Two-panel axial: CT | PSMA PET, [18F]PSMA-1007 tracer. Acquired on Siemens Biograph mCT Flow 20. Slice position z = -763 mm.
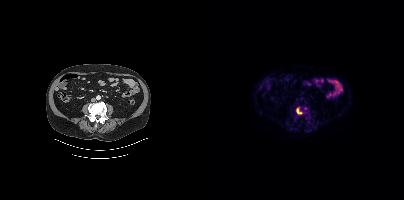
Coordinates are pixels of the whole 404×200 image, on the PET (right) panel. PSMA-avid tumor lesion bounding boxes (partial; 1 more focus not listed):
| # | x0 | y0 | x1 | y1 |
|---|---|---|---|---|
| 1 | 296 | 107 | 302 | 114 |